Left: CT. Right: PSMA PET, same axial level, 18F-PSMA tracer. PET matrix 200×200, 4.1 mm in-plane voxel size.
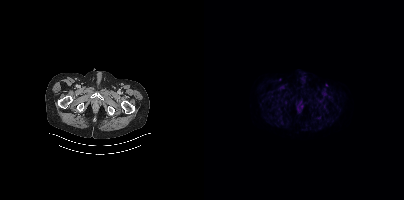
This slice has no annotated PSMA-avid lesion.